Left: CT. Right: PSMA PET, same axial level, 18F-PSMA tracer. PET matrix 200×200, 4.1 mm in-plane voxel size.
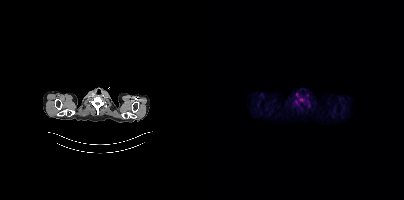
This slice has no annotated PSMA-avid lesion.